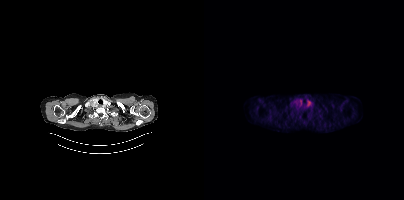
Two-panel axial: CT | PSMA PET, 18F-PSMA tracer. Slice position z = -903 mm. This slice has no annotated PSMA-avid lesion.